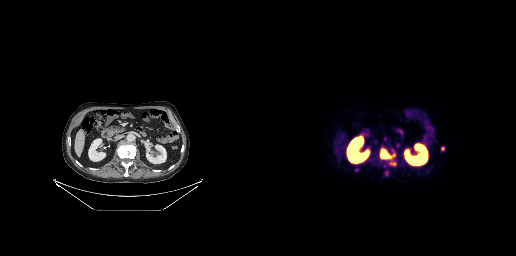
modality: PSMA PET/CT | tracer: [68Ga]Ga-PSMA-11 | view: axial | PET matrix: 256×256
Coordinates are pixels of the whole 516×256 image, on the PET (right) panel. (showing 2 of 4 foci) PSMA-avid tumor lesion bounding boxes (x1, y1, x2, y2): x1=381 y1=150 x2=394 y2=158 | x1=441 y1=146 x2=444 y2=151.